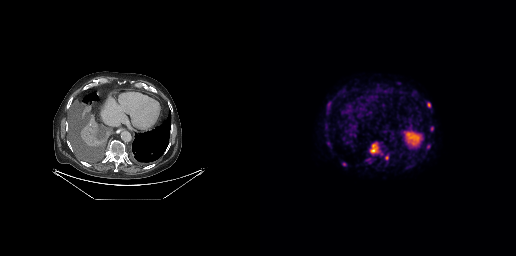
Coordinates are pixels of the whole 516×256 image, on the PET (right) panel. PSMA-avid tumor lesion bounding boxes (x0,y0,x1,y1): [370,142,378,153] [427,103,430,107]. Small PSMA-avid foci (2 to 4 PET voxels across) near (center x, center y): (386, 157) (431, 128) (344, 163).